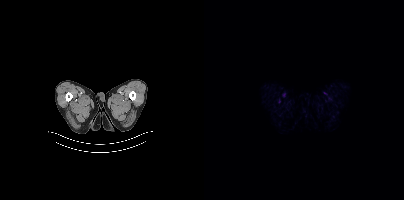
modality: PSMA PET/CT | tracer: 18F-PSMA | view: axial | PET matrix: 200×200
No PSMA-avid tumor lesions on this slice.